Privacy masking over the head, with the pixels inside a rectangle set to black.
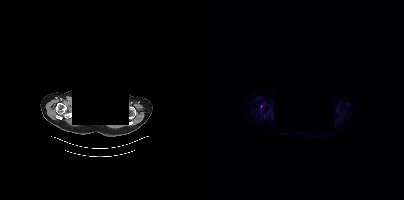
Coordinates are pixels of the whole 404×200 image, on the PET (right) panel. Small PSMA-avid foci (2 to 4 PET voxels across) near (center x, center y): (264, 116) | (261, 106).